Left: CT. Right: PSMA PET, same axial level, 18F-PSMA tracer. Acquired on Siemens Biograph mCT Flow 20. Slice position z = -1087 mm.
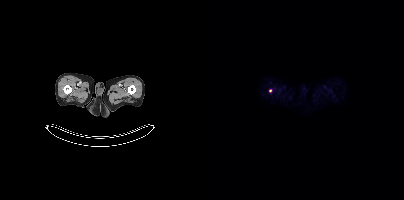
Coordinates are pixels of the whole 404×200 image, on the PET (right) panel. Small PSMA-avid focus (2 to 4 PET voxels across) near (center x, center y): (270, 90).